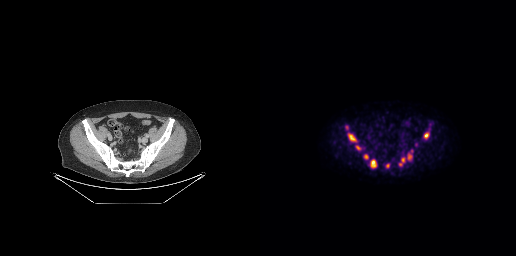
Coordinates are pixels of the whole 516×256 image, on the PET (right) panel. PSMA-avid tumor lesion bounding boxes:
| # | x0 | y0 | x1 | y1 |
|---|---|---|---|---|
| 1 | 348 | 133 | 357 | 142 |
| 2 | 370 | 159 | 376 | 168 |
| 3 | 424 | 132 | 429 | 138 |
| 4 | 399 | 158 | 404 | 165 |
| 5 | 355 | 145 | 361 | 150 |
| 6 | 407 | 153 | 412 | 158 |
| 7 | 364 | 154 | 368 | 158 |
Small PSMA-avid foci (2 to 4 PET voxels across) near (center x, center y): (387, 165); (347, 127); (411, 151).
Paired axial CT (left) and PSMA PET (right), 18F-PSMA tracer.